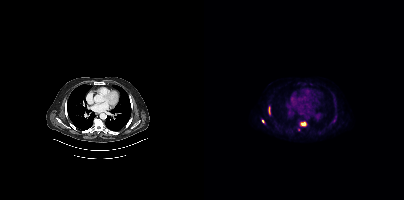
Coordinates are pixels of the whole 404×200 image, on the PET (right) panel. PSMA-avid tumor lesion bounding boxes (partial; 1 more focus not listed):
| # | x0 | y0 | x1 | y1 |
|---|---|---|---|---|
| 1 | 268 | 106 | 270 | 114 |
| 2 | 301 | 122 | 306 | 125 |
| 3 | 333 | 115 | 336 | 122 |
Small PSMA-avid foci (2 to 4 PET voxels across) near (center x, center y): (299, 129); (263, 121).
Left: CT. Right: PSMA PET, same axial level, 18F tracer. Acquired on Siemens Biograph mCT Flow 20. PET matrix 200×200, 4.1 mm in-plane voxel size.